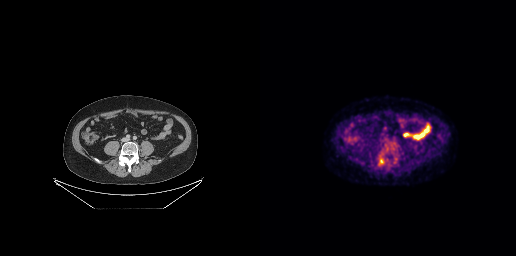
Coordinates are pixels of the whole 516×256 image, on the PET (right) panel. PSMA-avid tumor lesion bounding box (x0, y0)-(x1, y1): (379, 159)-(385, 165).